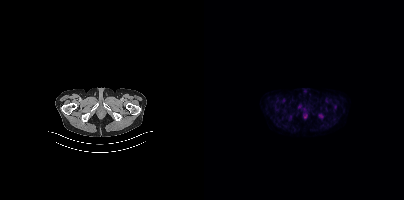
No PSMA-avid tumor lesions on this slice.